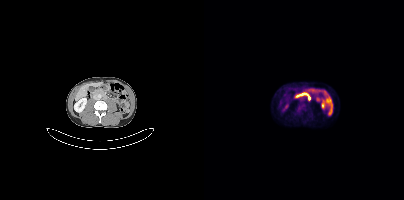
- Left: CT. Right: PSMA PET, same axial level, 18F tracer
- acquired on Siemens Biograph mCT Flow 20
- slice 160 of 417
Findings: Coordinates are pixels of the whole 404×200 image, on the PET (right) panel. PSMA-avid tumor lesion bounding box (x1, y1, x2, y2): x1=298 y1=105 x2=303 y2=110.